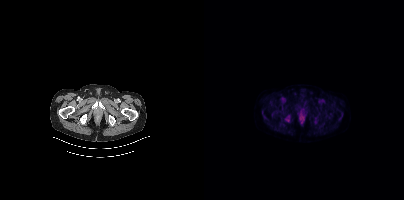
Findings: Negative for PSMA-avid disease on this slice.
- Left: CT. Right: PSMA PET, same axial level, [18F]PSMA-1007 tracer
- acquired on Siemens Biograph mCT Flow 20
- slice position z = -109 mm
- PET matrix 200×200, 4.1 mm in-plane voxel size